Left: CT. Right: PSMA PET, same axial level, 18F tracer. Acquired on Siemens Biograph mCT Flow 20. PET matrix 200×200, 4.1 mm in-plane voxel size.
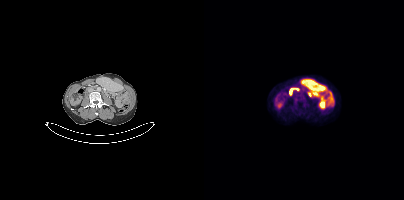
Negative for PSMA-avid disease on this slice.